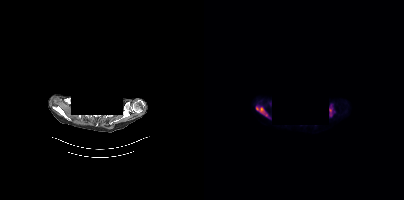
- de-identified by setting a box covering the face to black before release
- Left: CT. Right: PSMA PET, same axial level, 18F tracer
- PET matrix 200×200, 4.1 mm in-plane voxel size
Findings: Coordinates are pixels of the whole 404×200 image, on the PET (right) panel. (showing 3 of 4 foci) PSMA-avid tumor lesion bounding boxes (x0,y0,x1,y1): [256,106,267,116]; [329,105,332,116]. Small PSMA-avid focus (2 to 4 PET voxels across) near (center x, center y): (270, 103).